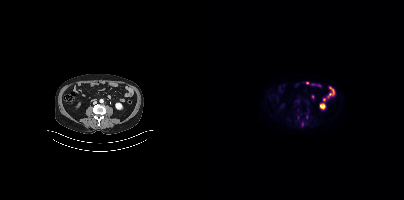
Only PSMA-avid lesion pieces thinner than 2 PET voxels on this slice (not listed).